- Left: CT. Right: PSMA PET, same axial level, 18F tracer
- slice 253 of 448
- PET matrix 200×200, 4.1 mm in-plane voxel size
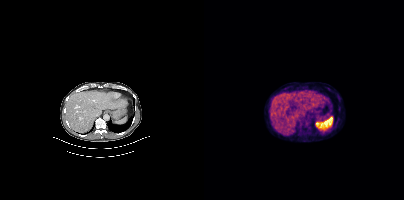
Findings: Coordinates are pixels of the whole 404×200 image, on the PET (right) panel. PSMA-avid tumor lesion bounding box (x1, y1, x2, y2): x1=299 y1=117 x2=310 y2=126.